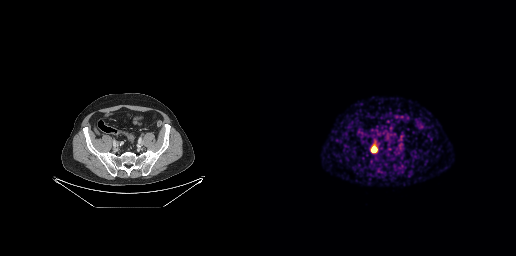
Left: CT. Right: PSMA PET, same axial level, 68Ga tracer. Slice 81 of 263. PET matrix 256×256, 2.7 mm in-plane voxel size.
Coordinates are pixels of the whole 516×256 image, on the PET (right) panel. PSMA-avid tumor lesion bounding boxes:
| # | x0 | y0 | x1 | y1 |
|---|---|---|---|---|
| 1 | 371 | 144 | 377 | 152 |